modality: PSMA PET/CT | tracer: 68Ga | view: axial | PET matrix: 256×256
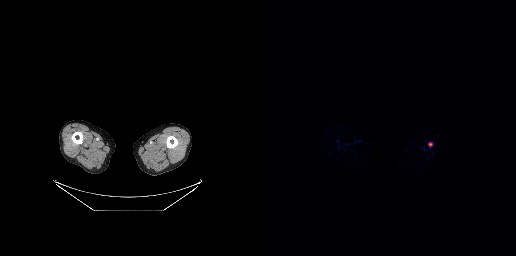
Coordinates are pixels of the whole 516×256 image, on the PET (right) panel. Small PSMA-avid focus (2 to 4 PET voxels across) near (center x, center y): (430, 144).